- Paired axial CT (left) and PSMA PET (right), 68Ga-PSMA tracer
- PET matrix 168×168, 4.1 mm in-plane voxel size
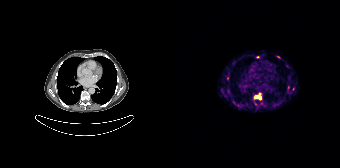
Findings: Coordinates are pixels of the whole 340×168 image, on the PET (right) panel. (showing 3 of 7 foci) PSMA-avid tumor lesion bounding box (x0, y0)-(x1, y1): (254, 93)-(261, 100). Small PSMA-avid foci (2 to 4 PET voxels across) near (center x, center y): (278, 56); (288, 87).